Paired axial CT (left) and PSMA PET (right), 18F tracer. Acquired on Siemens Biograph mCT Flow 20. Slice position z = -1212 mm.
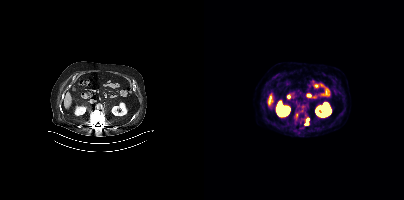
Coordinates are pixels of the whole 404×200 image, on the PET (right) panel. PSMA-avid tumor lesion bounding boxes:
| # | x0 | y0 | x1 | y1 |
|---|---|---|---|---|
| 1 | 295 | 115 | 297 | 119 |
Small PSMA-avid foci (2 to 4 PET voxels across) near (center x, center y): (306, 123); (307, 119).